deidentification: rectangular block over head set to black | modality: PSMA PET/CT | tracer: [18F]PSMA-1007 | view: axial
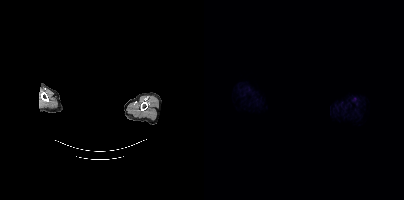
No tumor lesions annotated on this slice.